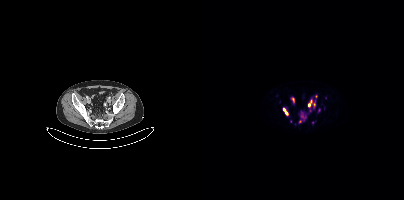
Technique: Paired axial CT (left) and PSMA PET (right), [68Ga]Ga-PSMA-11 tracer. slice position z = -1445 mm. PET matrix 200×200, 4.1 mm in-plane voxel size.
Findings: Coordinates are pixels of the whole 404×200 image, on the PET (right) panel. (showing 9 of 10 foci) PSMA-avid tumor lesion bounding boxes (x0, y0)-(x1, y1): (300, 113)-(306, 119) | (308, 99)-(312, 106) | (283, 108)-(287, 114) | (292, 98)-(294, 102) | (318, 108)-(320, 112). Small PSMA-avid foci (2 to 4 PET voxels across) near (center x, center y): (310, 110) | (314, 104) | (316, 96) | (290, 121).